- Two-panel axial: CT | PSMA PET, [68Ga]Ga-PSMA-11 tracer
- PET matrix 168×168, 4.1 mm in-plane voxel size
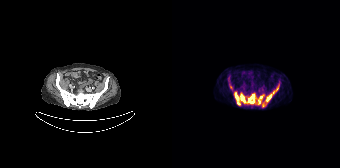
Findings: Coordinates are pixels of the whole 340×168 image, on the PET (right) panel. PSMA-avid tumor lesion bounding boxes (x1, y1, x2, y2): x1=234 y1=93 x2=256 y2=105 | x1=258 y1=86 x2=278 y2=107. Small PSMA-avid focus (2 to 4 PET voxels across) near (center x, center y): (278, 82).